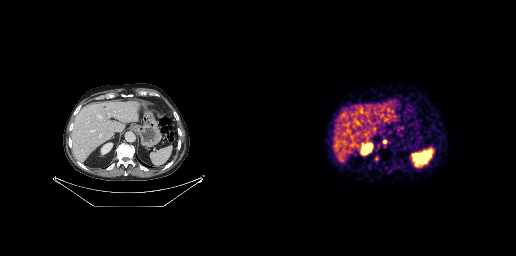
{"modality":"PSMA PET/CT","view":"axial","tracer":"68Ga-PSMA","image_size":[516,256],"boxes_on":"pet_panel","coord_format":"x0,y0,x1,y1","partial":true,"lesion_bboxes":[[374,156,378,161],[383,140,387,144]]}